Technique: Paired axial CT (left) and PSMA PET (right), 18F-PSMA tracer. slice 50 of 165. PET matrix 168×168, 4.1 mm in-plane voxel size.
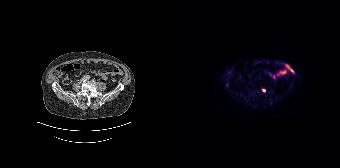
Findings: Coordinates are pixels of the whole 340×168 image, on the PET (right) panel. PSMA-avid tumor lesion bounding box (x0, y0)-(x1, y1): (262, 88)-(265, 92). Small PSMA-avid focus (2 to 4 PET voxels across) near (center x, center y): (227, 84).